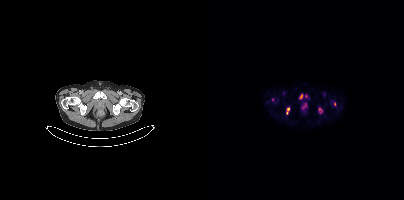
- Left: CT. Right: PSMA PET, same axial level, 18F-PSMA tracer
- acquired on Siemens Biograph mCT Flow 20
- PET matrix 200×200, 4.1 mm in-plane voxel size
Findings: Coordinates are pixels of the whole 404×200 image, on the PET (right) panel. PSMA-avid tumor lesion bounding boxes (x0, y0)-(x1, y1): (286, 107)-(289, 114) | (299, 94)-(302, 99) | (319, 108)-(322, 112). Small PSMA-avid foci (2 to 4 PET voxels across) near (center x, center y): (305, 96) | (272, 99).